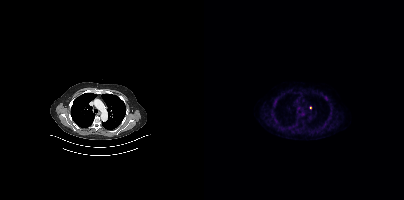
modality: PSMA PET/CT | tracer: [18F]PSMA-1007 | view: axial | PET matrix: 200×200
Coordinates are pixels of the whole 404×200 image, on the PET (right) panel. Small PSMA-avid focus (2 to 4 PET voxels across) near (center x, center y): (310, 107).